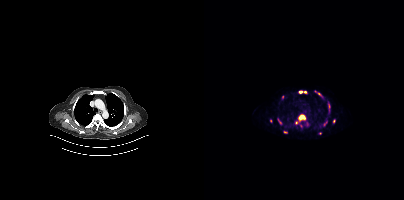
Paired axial CT (left) and PSMA PET (right), 68Ga tracer. Acquired on Siemens Biograph mCT Flow 20. PET matrix 200×200, 4.1 mm in-plane voxel size.
Coordinates are pixels of the whole 404×200 image, on the PET (right) panel. PSMA-avid tumor lesion bounding boxes (partial; 2 more foci not listed):
| # | x0 | y0 | x1 | y1 |
|---|---|---|---|---|
| 1 | 299 | 115 | 305 | 121 |
| 2 | 305 | 120 | 309 | 124 |
| 3 | 278 | 119 | 282 | 124 |
| 4 | 323 | 121 | 327 | 125 |
Small PSMA-avid foci (2 to 4 PET voxels across) near (center x, center y): (296, 122); (329, 108); (300, 92); (320, 95); (334, 121); (285, 132); (305, 91).